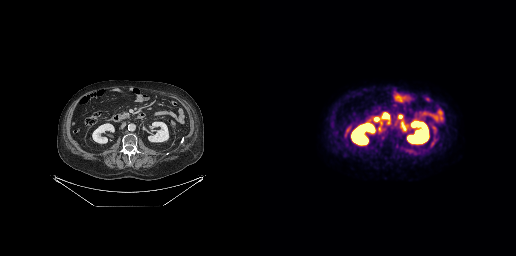
modality: PSMA PET/CT | tracer: [18F]PSMA-1007 | view: axial
This slice has no annotated PSMA-avid lesion.